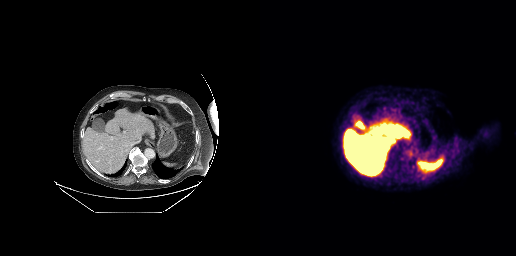
{"image_size":[516,256],"boxes_on":"pet_panel","coord_format":"x0,y0,x1,y1","psma_avid_lesions":false,"modality":"PSMA PET/CT","view":"axial","tracer":"[18F]PSMA-1007"}